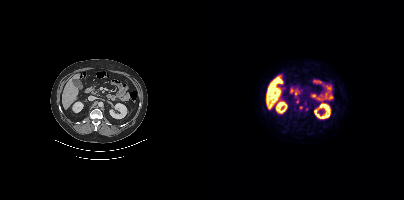
Technique: Left: CT. Right: PSMA PET, same axial level, 18F tracer. acquired on Siemens Biograph mCT Flow 20. slice 216 of 435.
Findings: Coordinates are pixels of the whole 404×200 image, on the PET (right) panel. Small PSMA-avid foci (2 to 4 PET voxels across) near (center x, center y): (307, 108) / (300, 107) / (296, 103).